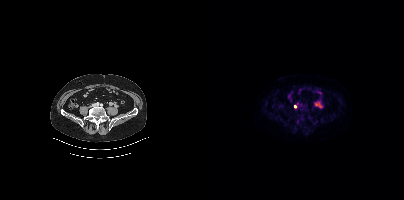
Only PSMA-avid lesion pieces thinner than 2 PET voxels on this slice (not listed). Two-panel axial: CT | PSMA PET, [18F]PSMA-1007 tracer. Acquired on Siemens Biograph mCT Flow 20. Slice position z = -1397 mm.